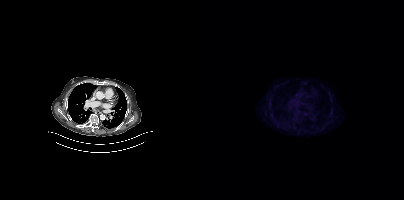
Technique: Paired axial CT (left) and PSMA PET (right), 18F tracer.
Findings: No tumor lesions annotated on this slice.